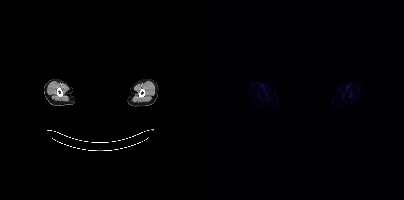
{"modality":"PSMA PET/CT","view":"axial","tracer":"68Ga-PSMA","image_size":[404,200],"boxes_on":"pet_panel","coord_format":"x0,y0,x1,y1","de-identification":"head region blanked (face removed)","psma_avid_lesions":false}